Technique: Left: CT. Right: PSMA PET, same axial level, 18F-PSMA tracer. slice 405 of 435.
Note: Any black rectangle over the head is a privacy mask, not anatomy.
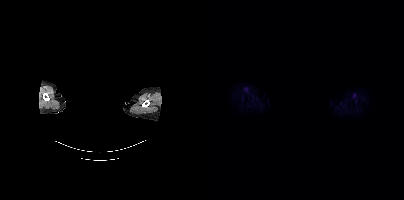
Findings: This slice has no annotated PSMA-avid lesion.